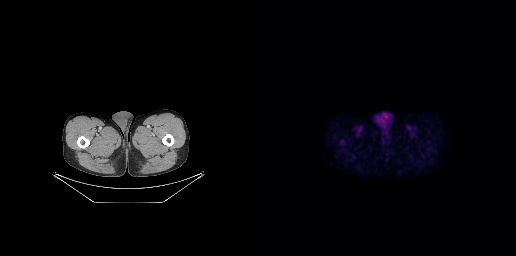
{"image_size":[516,256],"boxes_on":"pet_panel","coord_format":"x0,y0,x1,y1","lesion_bboxes":[[340,140,344,144]],"modality":"PSMA PET/CT","view":"axial","tracer":"[18F]PSMA-1007"}